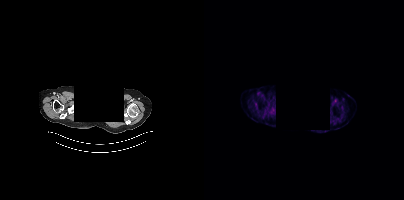
Findings: This slice has no annotated PSMA-avid lesion.
- facial anatomy redacted by setting a rectangular region of the head to black
- Left: CT. Right: PSMA PET, same axial level, 18F tracer
- acquired on Siemens Biograph mCT Flow 20
- PET matrix 200×200, 4.1 mm in-plane voxel size